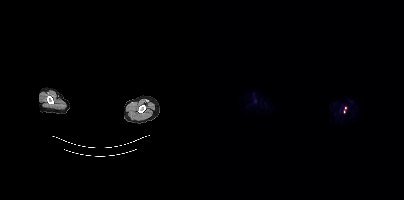
Coordinates are pixels of the whole 404×200 image, on the PET (right) panel. PSMA-avid tumor lesion bounding box (x0,y0,x1,y1): [344,107,346,112].
de-identification: head region blacked out before release | modality: PSMA PET/CT | tracer: 18F | view: axial